Technique: Left: CT. Right: PSMA PET, same axial level, 18F-PSMA tracer. acquired on Siemens Biograph mCT Flow 20. PET matrix 200×200, 4.1 mm in-plane voxel size.
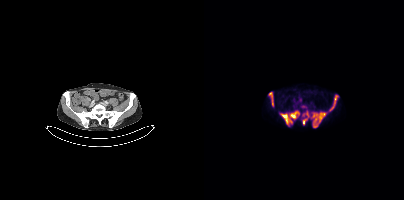
Findings: Coordinates are pixels of the whole 404×200 image, on the PET (right) panel. PSMA-avid tumor lesion bounding boxes (x0,y0,x1,y1): [302,110,326,127], [280,110,299,125], [329,95,338,111], [268,92,273,106]. Small PSMA-avid focus (2 to 4 PET voxels across) near (center x, center y): (303, 106).